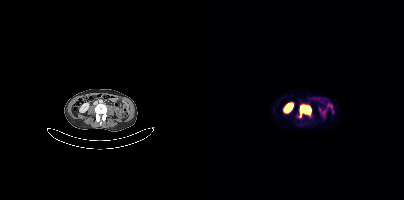
Coordinates are pixels of the whole 404×200 image, on the PET (right) panel. PSMA-avid tumor lesion bounding boxes:
| # | x0 | y0 | x1 | y1 |
|---|---|---|---|---|
| 1 | 300 | 104 | 311 | 117 |
Left: CT. Right: PSMA PET, same axial level, 68Ga tracer. Slice 136 of 393.